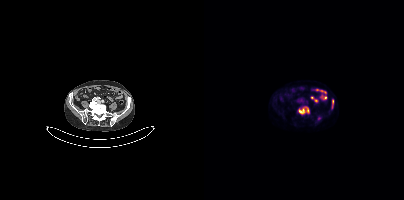
Paired axial CT (left) and PSMA PET (right), [18F]PSMA-1007 tracer. Acquired on Siemens Biograph mCT Flow 20. Slice position z = -686 mm. Coordinates are pixels of the whole 404×200 image, on the PET (right) panel. PSMA-avid tumor lesion bounding boxes (x0,y0,x1,y1): [298,106,309,114]; [332,100,333,107]. Small PSMA-avid focus (2 to 4 PET voxels across) near (center x, center y): (319, 118).